Technique: Paired axial CT (left) and PSMA PET (right), 18F-PSMA tracer. slice 56 of 395. PET matrix 200×200, 4.1 mm in-plane voxel size.
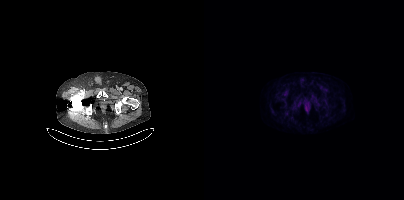
Findings: This slice has no annotated PSMA-avid lesion.